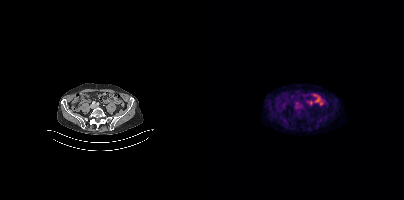
modality: PSMA PET/CT | tracer: 18F | view: axial | PET matrix: 200×200
No PSMA-avid tumor lesions on this slice.